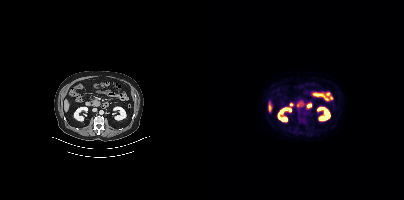
Technique: Two-panel axial: CT | PSMA PET, 18F tracer. PET matrix 200×200, 4.1 mm in-plane voxel size.
Findings: Negative for PSMA-avid disease on this slice.